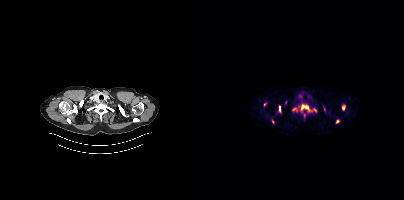
Coordinates are pixels of the whole 404×200 image, on the PET (right) panel. PSMA-avid tumor lesion bounding boxes (partial; 2 more foci not listed):
| # | x0 | y0 | x1 | y1 |
|---|---|---|---|---|
| 1 | 302 | 105 | 308 | 108 |
| 2 | 292 | 107 | 295 | 111 |
| 3 | 279 | 106 | 280 | 112 |
Small PSMA-avid foci (2 to 4 PET voxels across) near (center x, center y): (343, 107); (337, 121); (304, 115); (273, 122); (285, 102); (264, 104); (315, 110).
Two-panel axial: CT | PSMA PET, 18F tracer. Acquired on Siemens Biograph mCT Flow 20.